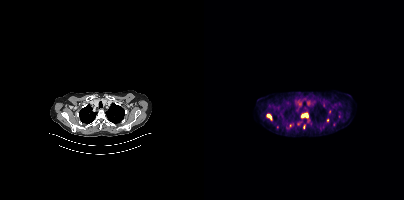
Technique: Paired axial CT (left) and PSMA PET (right), 18F-PSMA tracer.
Findings: Coordinates are pixels of the whole 404×200 image, on the PET (right) panel. (showing 4 of 7 foci) PSMA-avid tumor lesion bounding boxes (x0, y0)-(x1, y1): (301, 113)-(308, 118) | (267, 114)-(271, 119). Small PSMA-avid foci (2 to 4 PET voxels across) near (center x, center y): (327, 120) | (290, 125).